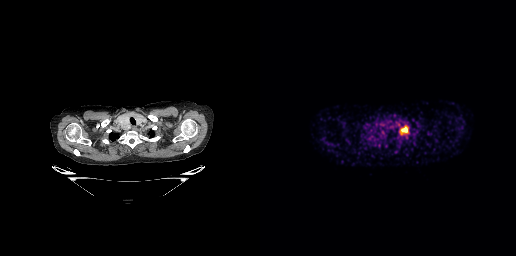
Coordinates are pixels of the whole 516×256 image, on the PET (right) panel. PSMA-avid tumor lesion bounding box (x0,y0,x1,y1): [400,125,408,134].